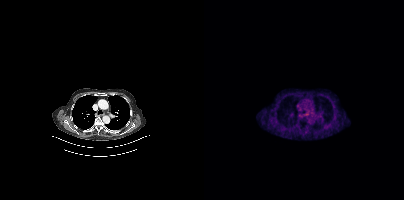
Findings: Coordinates are pixels of the whole 404×200 image, on the PET (right) panel. Small PSMA-avid focus (2 to 4 PET voxels across) near (center x, center y): (308, 113).
Technique: Left: CT. Right: PSMA PET, same axial level, 68Ga tracer. acquired on Siemens Biograph mCT Flow 20. slice position z = -578 mm. PET matrix 200×200, 4.1 mm in-plane voxel size.